- a rectangle over the head was blacked out to remove identifiable facial features
- Paired axial CT (left) and PSMA PET (right), [18F]PSMA-1007 tracer
- acquired on Siemens Biograph mCT Flow 20
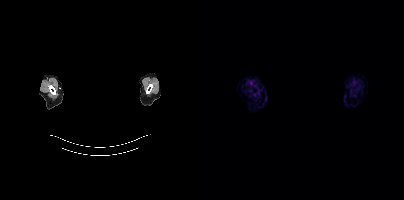
Findings: This slice has no annotated PSMA-avid lesion.